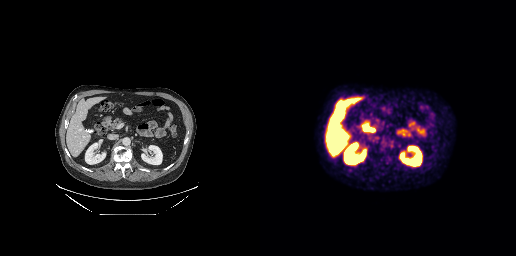
{"modality":"PSMA PET/CT","view":"axial","tracer":"18F","image_size":[516,256],"boxes_on":"pet_panel","coord_format":"x0,y0,x1,y1","psma_avid_lesions":false}